Paired axial CT (left) and PSMA PET (right), 18F-PSMA tracer. PET matrix 200×200, 4.1 mm in-plane voxel size.
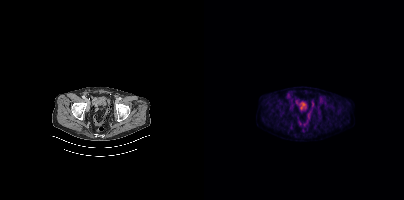
No tumor lesions annotated on this slice.